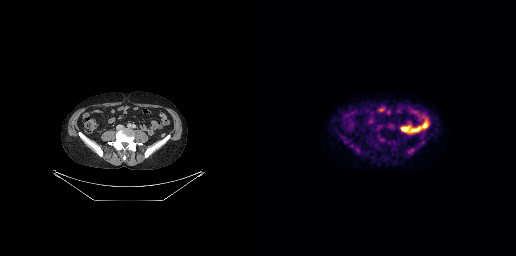
Left: CT. Right: PSMA PET, same axial level, 18F-PSMA tracer. Slice 125 of 299. PET matrix 256×256, 2.7 mm in-plane voxel size. No PSMA-avid tumor lesions on this slice.